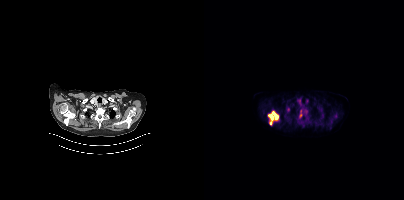
Findings: Coordinates are pixels of the whole 404×200 image, on the PET (right) panel. (showing 5 of 6 foci) PSMA-avid tumor lesion bounding boxes (x1, y1, x2, y2): x1=268 y1=111 x2=278 y2=124; x1=287 y1=107 x2=289 y2=112. Small PSMA-avid foci (2 to 4 PET voxels across) near (center x, center y): (305, 110); (300, 115); (335, 115).
Technique: Left: CT. Right: PSMA PET, same axial level, 18F-PSMA tracer. slice 327 of 401. PET matrix 200×200, 4.1 mm in-plane voxel size.